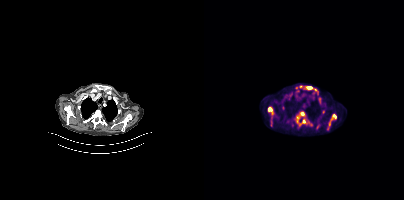
Coordinates are pixels of the whole 404×200 image, on the PET (right) panel. PSMA-avid tumor lesion bounding boxes (x0, y0)-(x1, y1): (295, 111)-(307, 126); (268, 106)-(273, 115); (270, 117)-(273, 127); (326, 123)-(331, 130); (306, 86)-(312, 89); (286, 94)-(291, 99). Small PSMA-avid foci (2 to 4 PET voxels across) near (center x, center y): (292, 125); (300, 86); (315, 89).
modality: PSMA PET/CT | tracer: [18F]PSMA-1007 | view: axial | PET matrix: 200×200